Paired axial CT (left) and PSMA PET (right), 18F tracer. Slice position z = -1655 mm.
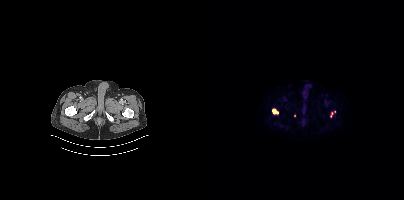
Coordinates are pixels of the whole 404×200 image, on the PET (right) panel. PSMA-avid tumor lesion bounding boxes:
| # | x0 | y0 | x1 | y1 |
|---|---|---|---|---|
| 1 | 272 | 108 | 278 | 114 |
| 2 | 330 | 111 | 335 | 117 |
Small PSMA-avid focus (2 to 4 PET voxels across) near (center x, center y): (294, 115).